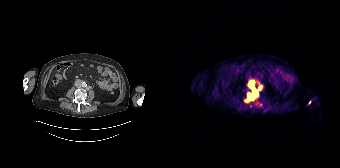
Coordinates are pixels of the whole 340×168 image, on the PET (right) panel. PSMA-avid tumor lesion bounding boxes (x0, y0)-(x1, y1): (249, 81)-(261, 94); (246, 93)-(255, 101). Small PSMA-avid focus (2 to 4 PET voxels across) near (center x, center y): (309, 102).